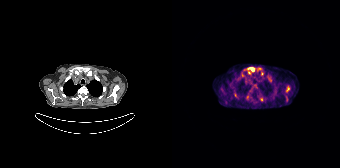
Coordinates are pixels of the whole 340×168 image, on the PET (right) panel. (showing 7 of 9 foci) PSMA-avid tumor lesion bounding boxes (x0,y0,x1,y1): [244,67,254,74], [286,87,289,92], [234,92,237,97]. Small PSMA-avid foci (2 to 4 PET voxels across) near (center x, center y): (242, 75), (270, 81), (261, 99), (262, 72). Two-panel axial: CT | PSMA PET, 68Ga tracer. Slice position z = -744 mm. PET matrix 168×168, 4.1 mm in-plane voxel size.